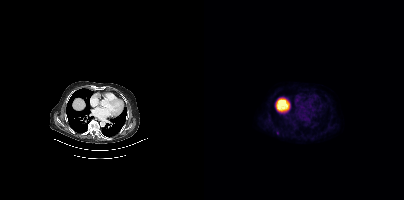
Paired axial CT (left) and PSMA PET (right), 18F-PSMA tracer. Acquired on Siemens Biograph mCT Flow 20. Slice 248 of 377. Coordinates are pixels of the whole 404×200 image, on the PET (right) panel. Small PSMA-avid focus (2 to 4 PET voxels across) near (center x, center y): (277, 132).